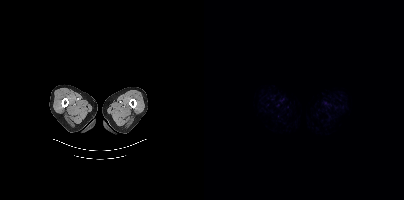
{"image_size":[404,200],"boxes_on":"pet_panel","coord_format":"x0,y0,x1,y1","psma_avid_lesions":false,"modality":"PSMA PET/CT","view":"axial","tracer":"18F-PSMA"}